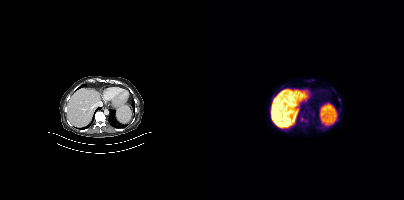
Coordinates are pixels of the whole 404×200 image, on the PET (right) panel. (showing 1 of 2 foci) Small PSMA-avid focus (2 to 4 PET voxels across) near (center x, center y): (335, 122).